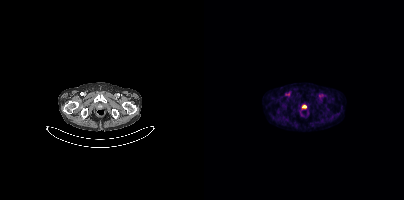
Coordinates are pixels of the whole 404×200 image, on the PET (right) panel. PSMA-avid tumor lesion bounding box (x0, y0)-(x1, y1): (302, 105)-(306, 107).